Technique: Paired axial CT (left) and PSMA PET (right), 18F tracer. acquired on Siemens Biograph mCT Flow 20.
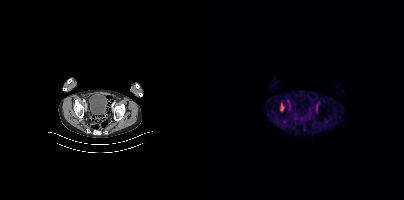
Findings: Coordinates are pixels of the whole 404×200 image, on the PET (right) panel. PSMA-avid tumor lesion bounding box (x0,y0,x1,y1): [280,104,283,110].